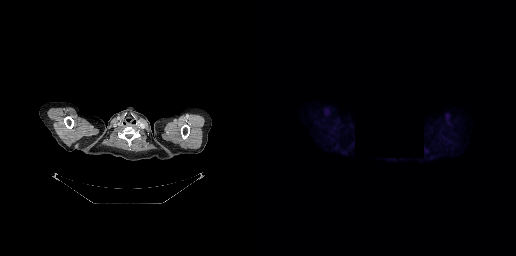
- an anonymization step blacked out a rectangle in this scan
- Left: CT. Right: PSMA PET, same axial level, 18F-PSMA tracer
- acquired on GE Discovery 690
- slice position z = -93 mm
- PET matrix 256×256, 2.7 mm in-plane voxel size
Findings: No PSMA-avid tumor lesions on this slice.